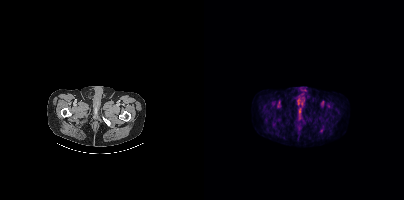
This slice has no annotated PSMA-avid lesion.
modality: PSMA PET/CT | tracer: 18F-PSMA | view: axial | PET matrix: 200×200